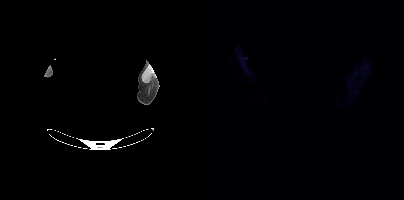
modality: PSMA PET/CT | tracer: 18F-PSMA | view: axial | PET matrix: 200×200 | deidentification: facial region redacted
Negative for PSMA-avid disease on this slice.